Technique: Paired axial CT (left) and PSMA PET (right), [18F]PSMA-1007 tracer. slice 262 of 450.
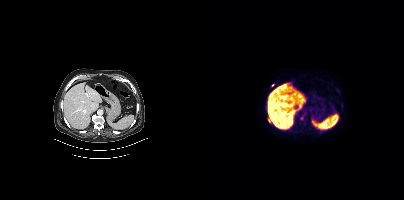
Findings: Coordinates are pixels of the whole 404×200 image, on the PET (right) panel. (showing 1 of 2 foci) Small PSMA-avid focus (2 to 4 PET voxels across) near (center x, center y): (272, 85).